Left: CT. Right: PSMA PET, same axial level, 18F tracer. Acquired on Siemens Biograph mCT Flow 20. Slice position z = 126 mm.
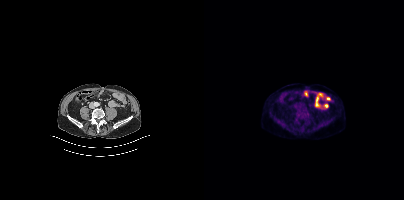
This slice has no annotated PSMA-avid lesion.